Two-panel axial: CT | PSMA PET, 18F-PSMA tracer. Acquired on Siemens Biograph mCT Flow 20. PET matrix 200×200, 4.1 mm in-plane voxel size.
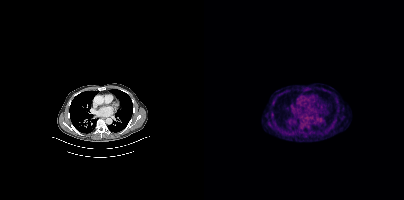
Coordinates are pixels of the whole 404×200 image, on the PET (right) panel. PSMA-avid tumor lesion bounding box (x1, y1, x2, y2): x1=300 y1=118 x2=305 y2=123.